modality: PSMA PET/CT | tracer: 18F-PSMA | view: axial
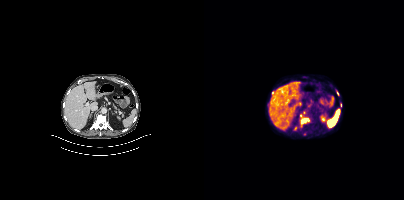
Coordinates are pixels of the whole 404×200 image, on the PET (right) panel. (showing 5 of 6 foci) PSMA-avid tumor lesion bounding box (x0, y0)-(x1, y1): (299, 115)-(310, 127). Small PSMA-avid foci (2 to 4 PET voxels across) near (center x, center y): (304, 112); (295, 128); (337, 93); (272, 92).